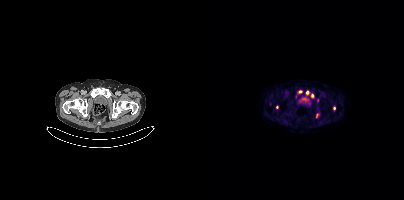
Coordinates are pixels of the whole 404×200 image, on the PET (right) panel. (showing 6 of 7 foci) PSMA-avid tumor lesion bounding boxes (x0,y0,x1,y1): [306,91,308,95] [333,106,335,110]. Small PSMA-avid foci (2 to 4 PET voxels across) near (center x, center y): (312, 95) (277, 107) (317, 115) (300, 91).
modality: PSMA PET/CT | tracer: 18F-PSMA | view: axial | PET matrix: 200×200